deidentification: face masked with black rectangle | modality: PSMA PET/CT | tracer: 18F | view: axial | PET matrix: 200×200
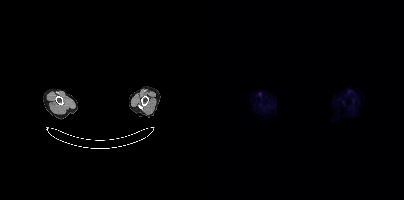
No PSMA-avid tumor lesions on this slice.